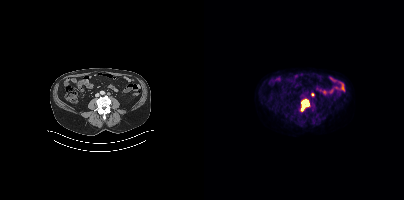
Two-panel axial: CT | PSMA PET, 18F tracer. PET matrix 200×200, 4.1 mm in-plane voxel size.
Coordinates are pixels of the whole 404×200 image, on the PET (right) panel. PSMA-avid tumor lesion bounding boxes (partial; 1 more focus not listed):
| # | x0 | y0 | x1 | y1 |
|---|---|---|---|---|
| 1 | 300 | 99 | 309 | 111 |